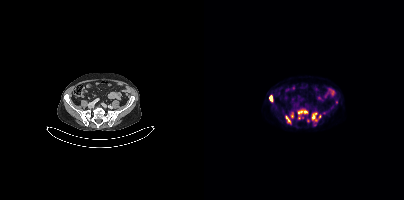
{"modality":"PSMA PET/CT","view":"axial","tracer":"18F-PSMA","image_size":[404,200],"boxes_on":"pet_panel","coord_format":"x0,y0,x1,y1","partial":true,"lesion_bboxes":[[298,110,307,114],[312,113,317,119],[269,95,273,101],[286,116,290,123]],"small_foci_centers":[[292,116],[319,116],[299,117]]}